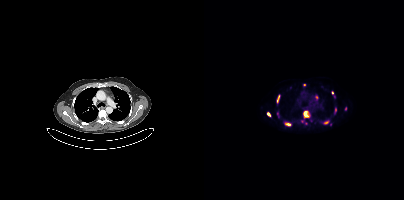
{"modality":"PSMA PET/CT","view":"axial","tracer":"18F-PSMA","image_size":[404,200],"boxes_on":"pet_panel","coord_format":"x0,y0,x1,y1","partial":true,"lesion_bboxes":[[303,111,310,117],[277,95,279,103],[324,121,328,124],[285,123,290,125],[334,108,336,113],[267,112,270,116],[277,112,279,116]],"small_foci_centers":[[316,97],[345,108],[304,84],[332,92],[305,123],[302,121]]}